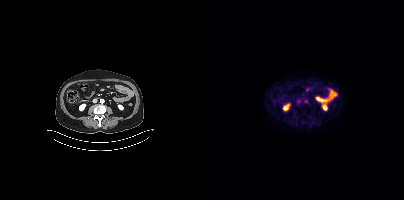
This slice has no annotated PSMA-avid lesion.